- Two-panel axial: CT | PSMA PET, 18F tracer
- acquired on Siemens Biograph mCT Flow 20
- slice position z = -1030 mm
- PET matrix 200×200, 4.1 mm in-plane voxel size
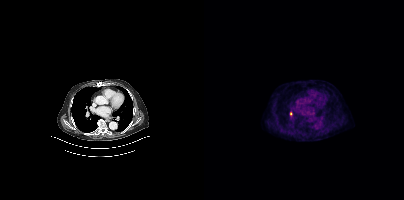
Findings: Coordinates are pixels of the whole 404×200 image, on the PET (right) panel. Small PSMA-avid focus (2 to 4 PET voxels across) near (center x, center y): (290, 113).